modality: PSMA PET/CT | tracer: 18F-PSMA | view: axial
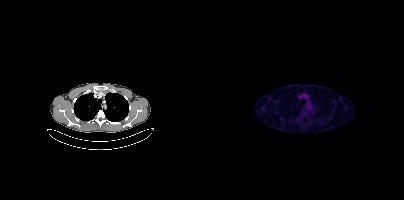
Coordinates are pixels of the whole 404×200 image, on the PET (right) panel. Small PSMA-avid focus (2 to 4 PET voxels across) near (center x, center y): (333, 110).